Technique: Left: CT. Right: PSMA PET, same axial level, 18F tracer. acquired on Siemens Biograph mCT Flow 20. PET matrix 200×200, 4.1 mm in-plane voxel size.
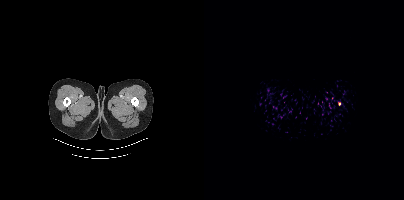
Findings: Coordinates are pixels of the whole 404×200 image, on the PET (right) panel. Small PSMA-avid focus (2 to 4 PET voxels across) near (center x, center y): (339, 103).